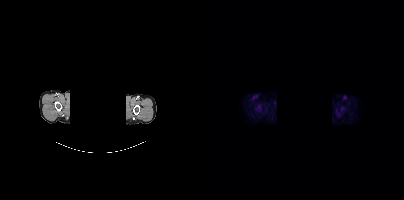
De-identified by setting a box covering the face to black before release. Left: CT. Right: PSMA PET, same axial level, 18F-PSMA tracer. Slice 380 of 438. PET matrix 200×200, 4.1 mm in-plane voxel size. No tumor lesions annotated on this slice.